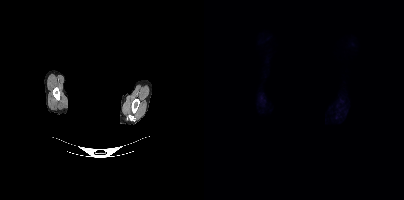
Findings: No PSMA-avid tumor lesions on this slice.
Technique: Paired axial CT (left) and PSMA PET (right), 18F tracer. acquired on Siemens Biograph mCT Flow 20. slice 387 of 427. PET matrix 200×200, 4.1 mm in-plane voxel size.
Note: Privacy masking over the head, with the pixels inside a rectangle set to black.